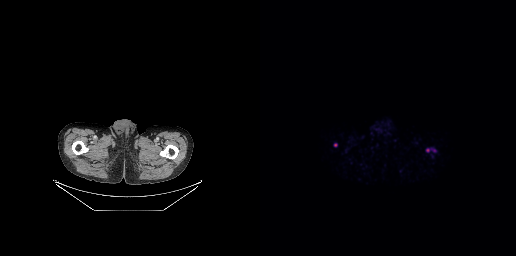
Findings: Coordinates are pixels of the whole 516×256 image, on the PET (right) panel. PSMA-avid tumor lesion bounding box (x1, y1, x2, y2): x1=426 y1=148 x2=429 y2=152. Small PSMA-avid focus (2 to 4 PET voxels across) near (center x, center y): (335, 145).
- Left: CT. Right: PSMA PET, same axial level, [68Ga]Ga-PSMA-11 tracer
- slice position z = -910 mm